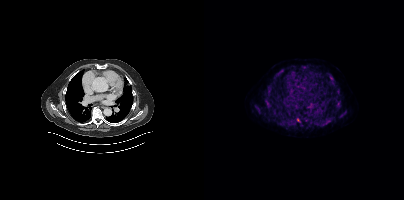
Technique: Paired axial CT (left) and PSMA PET (right), 18F tracer. slice 314 of 454. PET matrix 200×200, 4.1 mm in-plane voxel size.
Findings: Coordinates are pixels of the whole 404×200 image, on the PET (right) panel. (showing 13 of 16 foci) PSMA-avid tumor lesion bounding boxes (x1, y1, x2, y2): x1=328 y1=74 x2=335 y2=85 | x1=267 y1=89 x2=271 y2=94 | x1=326 y1=119 x2=331 y2=124 | x1=278 y1=70 x2=283 y2=74 | x1=256 y1=107 x2=259 y2=111 | x1=337 y1=100 x2=340 y2=104 | x1=299 y1=114 x2=306 y2=119. Small PSMA-avid foci (2 to 4 PET voxels across) near (center x, center y): (266, 98) | (293, 123) | (332, 117) | (267, 103) | (334, 111) | (297, 119).